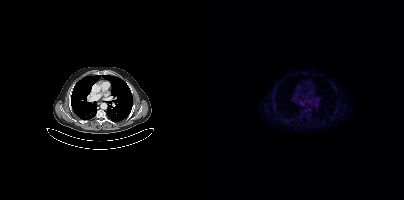
Findings: Coordinates are pixels of the whole 404×200 image, on the PET (right) panel. Small PSMA-avid focus (2 to 4 PET voxels across) near (center x, center y): (302, 104).
Technique: Left: CT. Right: PSMA PET, same axial level, 18F-PSMA tracer. PET matrix 200×200, 4.1 mm in-plane voxel size.